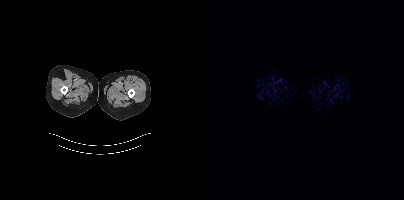
{"modality":"PSMA PET/CT","view":"axial","tracer":"18F","image_size":[404,200],"boxes_on":"pet_panel","coord_format":"x0,y0,x1,y1","psma_avid_lesions":false}